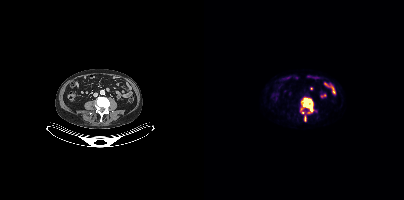
Coordinates are pixels of the whole 404×200 image, on the PET (right) panel. PSMA-avid tumor lesion bounding boxes (x0, y0)-(x1, y1): (300, 98)-(312, 113) | (304, 117)-(306, 121).
modality: PSMA PET/CT | tracer: 18F | view: axial